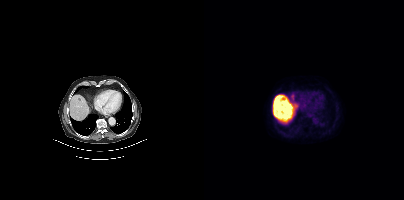
{"modality":"PSMA PET/CT","view":"axial","tracer":"[18F]PSMA-1007","image_size":[404,200],"boxes_on":"pet_panel","coord_format":"x0,y0,x1,y1","psma_avid_lesions":false}